Left: CT. Right: PSMA PET, same axial level, [18F]PSMA-1007 tracer. Slice 210 of 421. PET matrix 200×200, 4.1 mm in-plane voxel size.
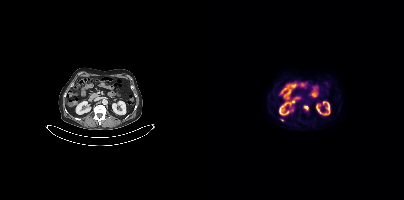
Coordinates are pixels of the whole 404×200 image, on the PET (right) panel. PSMA-avid tumor lesion bounding box (x0,y0,x1,y1): [304,106,308,109]. Small PSMA-avid focus (2 to 4 PET voxels across) near (center x, center y): (281, 120).